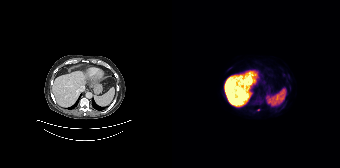
Two-panel axial: CT | PSMA PET, 18F tracer. Acquired on Siemens Biograph 64-4R TruePoint. Slice 130 of 195. Coordinates are pixels of the whole 340×168 image, on the PET (right) panel. Small PSMA-avid foci (2 to 4 PET voxels across) near (center x, center y): (259, 102) / (258, 110) / (229, 68).